- Paired axial CT (left) and PSMA PET (right), [68Ga]Ga-PSMA-11 tracer
- acquired on Siemens Biograph 64-4R TruePoint
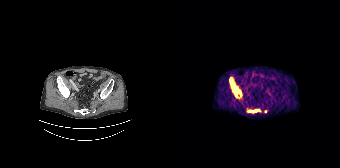
Findings: Coordinates are pixels of the whole 340×168 image, on the PET (right) panel. (showing 5 of 7 foci) PSMA-avid tumor lesion bounding boxes (x0,y0,x1,y1): [230,78,234,85], [248,110,258,112], [233,87,237,91]. Small PSMA-avid foci (2 to 4 PET voxels across) near (center x, center y): (236, 95), (239, 90).